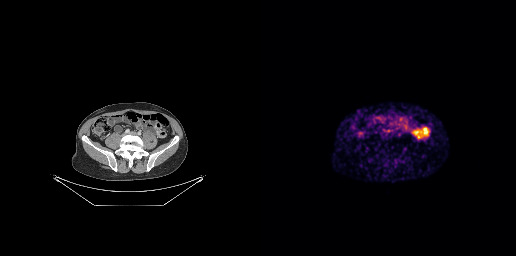
Findings: Negative for PSMA-avid disease on this slice.
Technique: Left: CT. Right: PSMA PET, same axial level, 68Ga tracer. PET matrix 256×256, 2.7 mm in-plane voxel size.